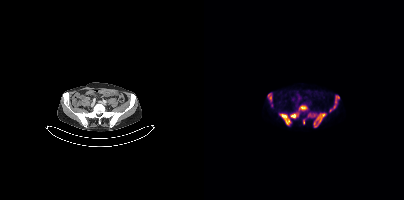
Technique: Paired axial CT (left) and PSMA PET (right), 18F-PSMA tracer. acquired on Siemens Biograph mCT Flow 20. PET matrix 200×200, 4.1 mm in-plane voxel size.
Findings: Coordinates are pixels of the whole 404×200 image, on the PET (right) panel. (showing 6 of 7 foci) PSMA-avid tumor lesion bounding boxes (x0,y0,x1,y1): [308,113,326,127]; [290,105,307,118]; [279,113,291,125]; [330,95,339,111]; [268,93,271,101]; [303,119,304,124].